Paired axial CT (left) and PSMA PET (right), [18F]PSMA-1007 tracer. PET matrix 200×200, 4.1 mm in-plane voxel size.
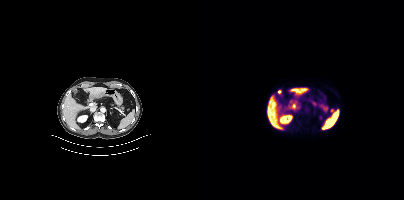
Coordinates are pixels of the whole 404×200 image, on the PET (right) panel. Small PSMA-avid focus (2 to 4 PET voxels across) near (center x, center y): (331, 110).